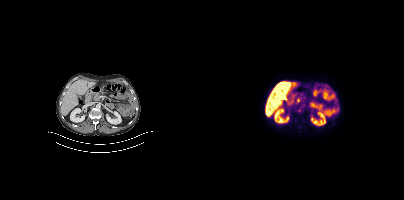
Findings: Coordinates are pixels of the whole 404×200 image, on the PET (right) panel. Small PSMA-avid focus (2 to 4 PET voxels across) near (center x, center y): (299, 110).
Technique: Left: CT. Right: PSMA PET, same axial level, 18F tracer. acquired on Siemens Biograph mCT Flow 20. slice position z = -709 mm.